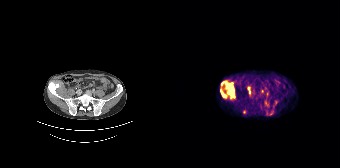
Coordinates are pixels of the whole 340×168 image, on the PET (right) panel. (showing 7 of 8 foci) PSMA-avid tumor lesion bounding boxes (x0,y0,x1,y1): [220,81,235,98]; [248,87,250,93]; [265,101,268,105]. Small PSMA-avid foci (2 to 4 PET voxels across) near (center x, center y): (244, 111); (262, 91); (267, 94); (271, 113).